A rectangle over the head was blacked out to remove identifiable facial features.
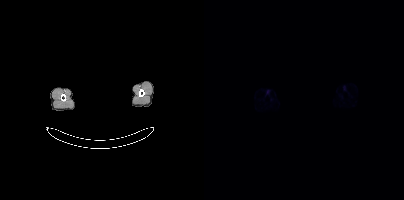
No PSMA-avid tumor lesions on this slice.